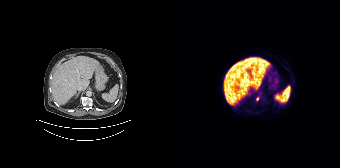
{"modality":"PSMA PET/CT","view":"axial","tracer":"18F-PSMA","image_size":[340,168],"boxes_on":"pet_panel","coord_format":"x0,y0,x1,y1","psma_avid_lesions":false}